Two-panel axial: CT | PSMA PET, [18F]PSMA-1007 tracer. PET matrix 200×200, 4.1 mm in-plane voxel size.
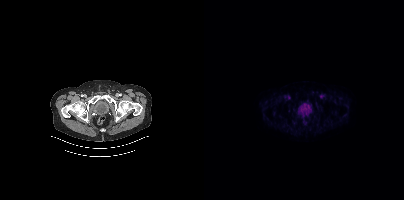
No PSMA-avid tumor lesions on this slice.